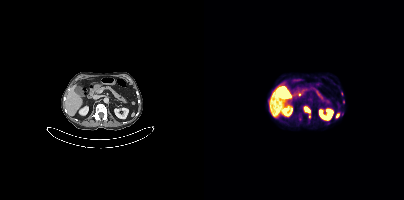
{"image_size":[404,200],"boxes_on":"pet_panel","coord_format":"x0,y0,x1,y1","lesion_bboxes":[[304,106,310,113]],"small_foci_centers":[[341,93],[343,102],[309,116]],"modality":"PSMA PET/CT","view":"axial","tracer":"18F"}